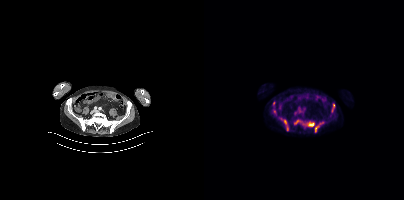
- Two-panel axial: CT | PSMA PET, 18F tracer
- acquired on Siemens Biograph mCT Flow 20
Findings: Coordinates are pixels of the whole 404×200 image, on the PET (right) panel. (showing 4 of 5 foci) PSMA-avid tumor lesion bounding boxes (x0,y0,x1,y1): [281,119,288,130]; [303,121,313,126]. Small PSMA-avid foci (2 to 4 PET voxels across) near (center x, center y): (273, 103); (274, 111).